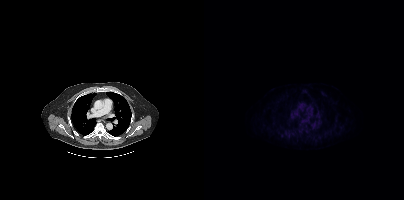
Only PSMA-avid lesion pieces thinner than 2 PET voxels on this slice (not listed).
modality: PSMA PET/CT | tracer: 18F | view: axial